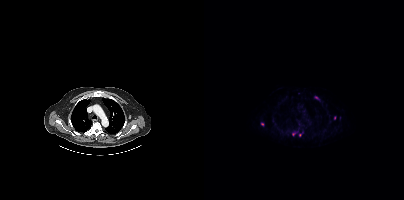
Two-panel axial: CT | PSMA PET, 18F-PSMA tracer. Slice 408 of 508. PET matrix 200×200, 4.1 mm in-plane voxel size. Coordinates are pixels of the whole 404×200 image, on the PET (right) panel. (showing 4 of 5 foci) Small PSMA-avid foci (2 to 4 PET voxels across) near (center x, center y): (262, 124); (293, 134); (334, 118); (300, 135).